Technique: Two-panel axial: CT | PSMA PET, 18F-PSMA tracer.
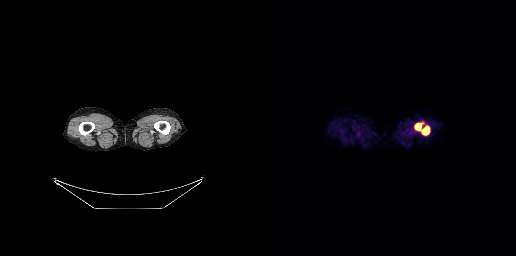
Findings: Coordinates are pixels of the whole 516×256 image, on the PET (right) panel. PSMA-avid tumor lesion bounding box (x0, y0)-(x1, y1): (414, 122)-(429, 135).